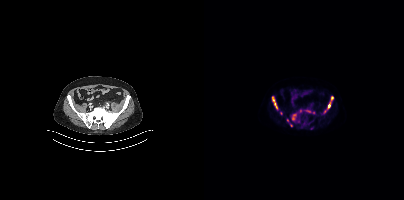
Coordinates are pixels of the whole 404×200 image, on the PET (right) panel. (showing 10 of 11 foci) PSMA-avid tumor lesion bounding boxes (x0, y0)-(x1, y1): (324, 96)-(333, 112) | (272, 96)-(277, 109) | (292, 113)-(296, 120) | (304, 109)-(311, 112). Small PSMA-avid foci (2 to 4 PET voxels across) near (center x, center y): (300, 110) | (281, 113) | (313, 112) | (287, 119) | (291, 125) | (311, 128).